Technique: Paired axial CT (left) and PSMA PET (right), 68Ga tracer.
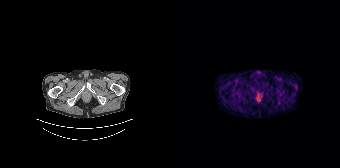
Findings: Negative for PSMA-avid disease on this slice.